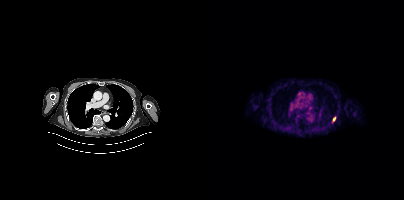
Coordinates are pixels of the whole 404×200 image, on the PET (right) panel. Small PSMA-avid focus (2 to 4 PET voxels across) near (center x, center y): (334, 119). Left: CT. Right: PSMA PET, same axial level, [18F]PSMA-1007 tracer. Acquired on Siemens Biograph mCT Flow 20. Slice position z = -534 mm. PET matrix 200×200, 4.1 mm in-plane voxel size.